Technique: Paired axial CT (left) and PSMA PET (right), 68Ga-PSMA tracer. PET matrix 168×168, 4.1 mm in-plane voxel size.
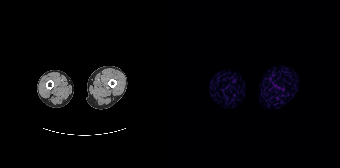
Findings: Negative for PSMA-avid disease on this slice.